- Left: CT. Right: PSMA PET, same axial level, [68Ga]Ga-PSMA-11 tracer
- acquired on Siemens Biograph 64-4R TruePoint
- slice position z = -1074 mm
- PET matrix 168×168, 4.1 mm in-plane voxel size
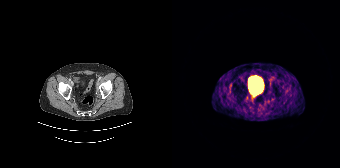
Findings: No tumor lesions annotated on this slice.